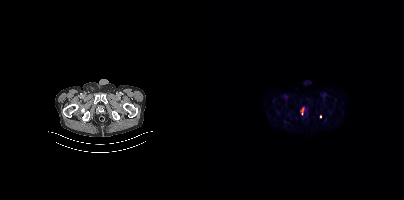
modality: PSMA PET/CT | tracer: 18F | view: axial | PET matrix: 200×200
Coordinates are pixels of the whole 404×200 image, on the PET (right) panel. (showing 2 of 3 foci) Small PSMA-avid foci (2 to 4 PET voxels across) near (center x, center y): (302, 112) (320, 116).